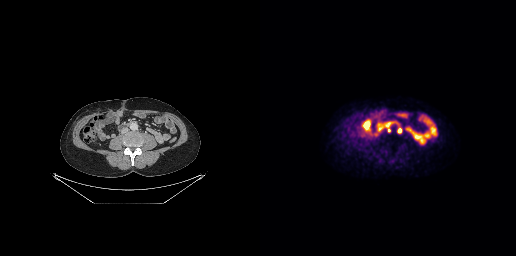
{"modality":"PSMA PET/CT","view":"axial","tracer":"[18F]PSMA-1007","image_size":[516,256],"boxes_on":"pet_panel","coord_format":"x0,y0,x1,y1","lesion_bboxes":[[397,128,401,133],[387,125,390,132]],"small_foci_centers":[[382,128]]}